- Left: CT. Right: PSMA PET, same axial level, 68Ga-PSMA tracer
- slice 47 of 409
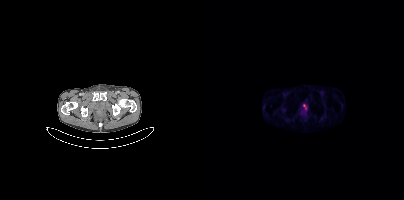
Findings: Only PSMA-avid lesion pieces thinner than 2 PET voxels on this slice (not listed).